modality: PSMA PET/CT | tracer: 18F-PSMA | view: axial
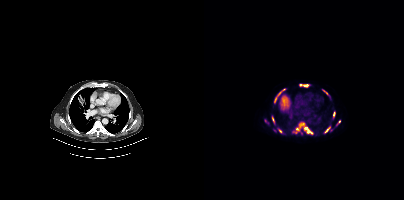
Coordinates are pixels of the whole 404×200 image, on the PET (right) panel. (showing 9 of 11 foci) PSMA-avid tumor lesion bounding boxes (x0, y0)-(x1, y1): (304, 127)-(312, 133) / (324, 127)-(330, 132) / (333, 112)-(335, 116). Small PSMA-avid foci (2 to 4 PET voxels across) near (center x, center y): (305, 85) / (301, 124) / (272, 118) / (297, 129) / (280, 131) / (339, 121).